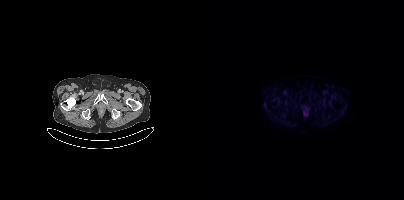
Left: CT. Right: PSMA PET, same axial level, 18F tracer. PET matrix 200×200, 4.1 mm in-plane voxel size. Negative for PSMA-avid disease on this slice.